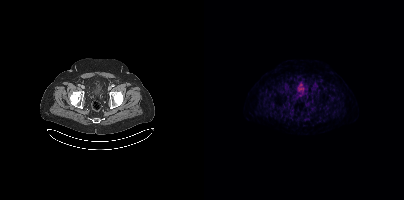
No PSMA-avid tumor lesions on this slice.